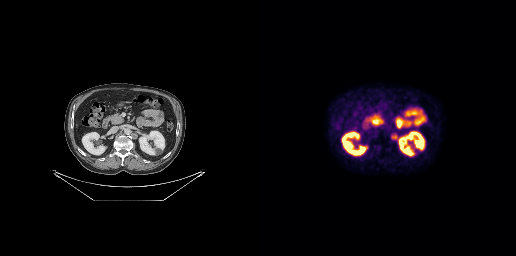
- Paired axial CT (left) and PSMA PET (right), 18F-PSMA tracer
Findings: Coordinates are pixels of the whole 516×256 image, on the PET (right) panel. PSMA-avid tumor lesion bounding box (x0, y0)-(x1, y1): (391, 134)-(398, 140).